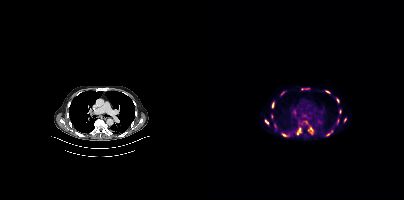
Coordinates are pixels of the whole 404×200 image, on the PET (right) panel. PSMA-avid tumor lesion bounding boxes (partial; 4 more foci not listed):
| # | x0 | y0 | x1 | y1 |
|---|---|---|---|---|
| 1 | 308 | 127 | 313 | 134 |
| 2 | 296 | 127 | 301 | 134 |
| 3 | 301 | 88 | 309 | 90 |
| 4 | 336 | 98 | 339 | 103 |
| 5 | 272 | 102 | 274 | 107 |
| 6 | 265 | 119 | 268 | 124 |
| 7 | 325 | 90 | 330 | 93 |
| 8 | 282 | 134 | 286 | 136 |
| 9 | 339 | 109 | 341 | 113 |
| 10 | 328 | 130 | 332 | 135 |
Small PSMA-avid foci (2 to 4 PET voxels across) near (center x, center y): (306, 122); (338, 119); (344, 120).
Left: CT. Right: PSMA PET, same axial level, 18F tracer.